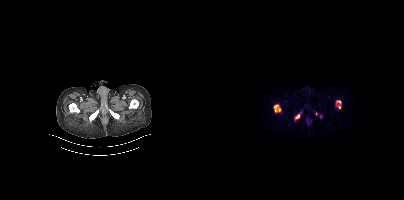
Paired axial CT (left) and PSMA PET (right), [68Ga]Ga-PSMA-11 tracer. Acquired on Siemens Biograph mCT Flow 20. Slice 39 of 397. PET matrix 200×200, 4.1 mm in-plane voxel size. Negative for PSMA-avid disease on this slice.